Paired axial CT (left) and PSMA PET (right), 18F-PSMA tracer. Slice position z = -1358 mm.
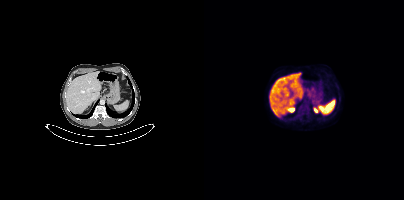
No PSMA-avid tumor lesions on this slice.